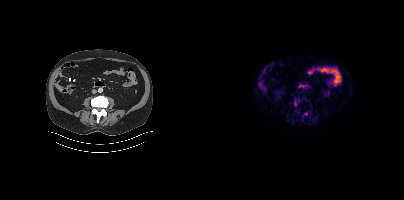
Paired axial CT (left) and PSMA PET (right), 18F-PSMA tracer. PET matrix 200×200, 4.1 mm in-plane voxel size. Only PSMA-avid lesion pieces thinner than 2 PET voxels on this slice (not listed).